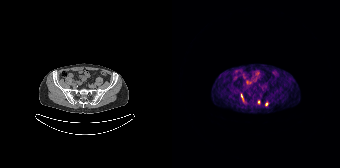
Findings: Coordinates are pixels of the whole 340×168 image, on the PET (right) panel. PSMA-avid tumor lesion bounding boxes (x0, y0)-(x1, y1): (265, 102)-(268, 106) / (257, 100)-(260, 104) / (241, 94)-(243, 99).
Technique: Paired axial CT (left) and PSMA PET (right), 68Ga tracer. PET matrix 168×168, 4.1 mm in-plane voxel size.